modality: PSMA PET/CT | tracer: 68Ga | view: axial
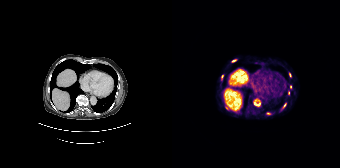
Coordinates are pixels of the whole 340×168 image, on the PET (right) panel. PSMA-avid tumor lesion bounding boxes (x0,y0,x1,y1): [283,103,286,107] [254,103,259,105]. Small PSMA-avid foci (2 to 4 PET voxels across) near (center x, center y): (290, 74) (222, 76) (233, 60) (288, 93) (268, 113) (290, 86) (226, 107).